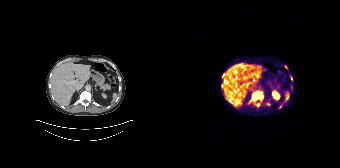
{"modality":"PSMA PET/CT","view":"axial","tracer":"[68Ga]Ga-PSMA-11","image_size":[340,168],"boxes_on":"pet_panel","coord_format":"x0,y0,x1,y1","partial":true,"lesion_bboxes":[[252,91,262,100],[221,84,223,88]],"small_foci_centers":[[268,104],[280,106],[223,75],[258,104]]}